modality: PSMA PET/CT | tracer: [18F]PSMA-1007 | view: axial | PET matrix: 200×200
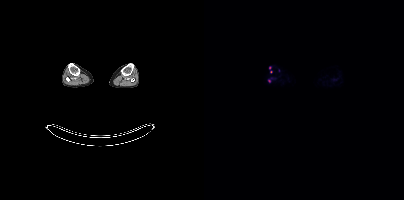
Only PSMA-avid lesion pieces thinner than 2 PET voxels on this slice (not listed).